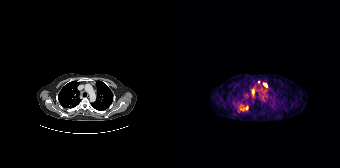
Left: CT. Right: PSMA PET, same axial level, 68Ga tracer. Coordinates are pixels of the whole 340×168 image, on the PET (right) panel. PSMA-avid tumor lesion bounding boxes (x0,y0,x1,y1): [239,104,248,110], [263,82,267,87], [252,89,254,95]. Small PSMA-avid focus (2 to 4 PET voxels across) near (center x, center y): (258, 81).